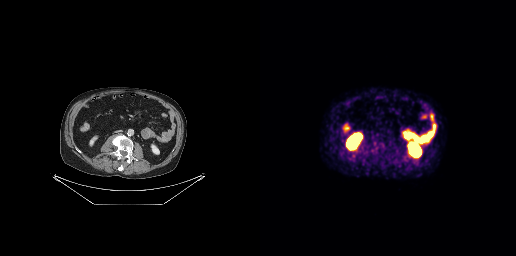
This slice has no annotated PSMA-avid lesion.